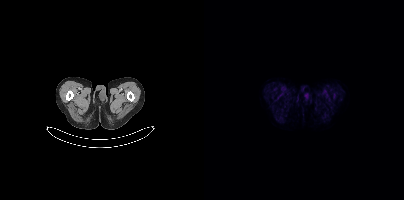
Paired axial CT (left) and PSMA PET (right), 18F tracer. Acquired on Siemens Biograph mCT Flow 20. Slice position z = -364 mm. Negative for PSMA-avid disease on this slice.